Technique: Two-panel axial: CT | PSMA PET, [18F]PSMA-1007 tracer. slice 262 of 387. PET matrix 200×200, 4.1 mm in-plane voxel size.
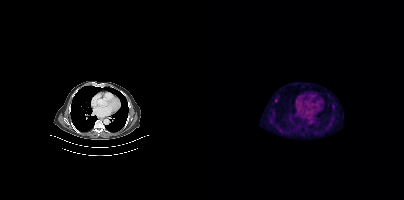
Findings: Only PSMA-avid lesion pieces thinner than 2 PET voxels on this slice (not listed).